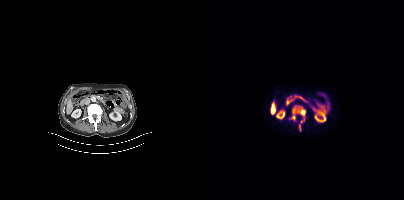
Coordinates are pixels of the whole 404×200 image, on the PET (right) panel. PSMA-avid tumor lesion bounding box (x1, y1, x2, y2): x1=290 y1=105 x2=305 y2=131.